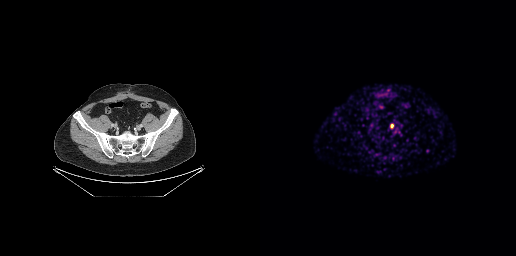
Coordinates are pixels of the whole 516×256 image, on the PET (right) panel. PSMA-avid tumor lesion bounding box (x1, y1, x2, y2): x1=390 y1=124 x2=393 y2=128.